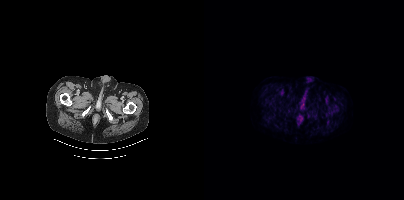
Negative for PSMA-avid disease on this slice.
modality: PSMA PET/CT | tracer: [18F]PSMA-1007 | view: axial | PET matrix: 200×200